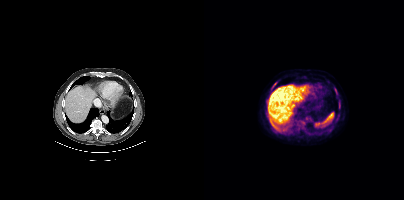
Coordinates are pixels of the whole 404×200 image, on the PET (right) panel. Small PSMA-avid foci (2 to 4 PET voxels across) near (center x, center y): (274, 84) / (339, 106) / (335, 90).